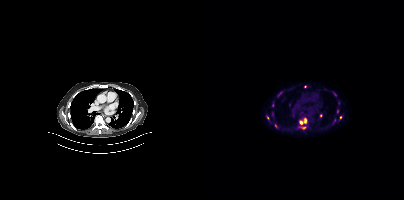
Coordinates are pixels of the whole 404×200 image, on the PET (right) panel. (showing 11 of 13 foci) PSMA-avid tumor lesion bounding boxes (x0, y0)-(x1, y1): (299, 118)-(306, 124) / (278, 92)-(282, 96) / (301, 127)-(305, 129) / (333, 119)-(335, 123). Small PSMA-avid foci (2 to 4 PET voxels across) near (center x, center y): (267, 117) / (337, 111) / (276, 125) / (334, 93) / (272, 104) / (340, 117) / (305, 86).
modality: PSMA PET/CT | tracer: 18F | view: axial | PET matrix: 200×200